- Two-panel axial: CT | PSMA PET, 18F tracer
- slice 323 of 444
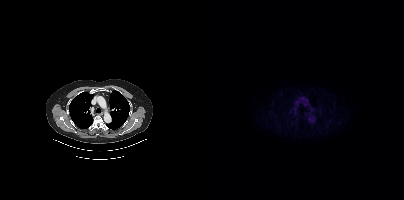
Findings: No tumor lesions annotated on this slice.